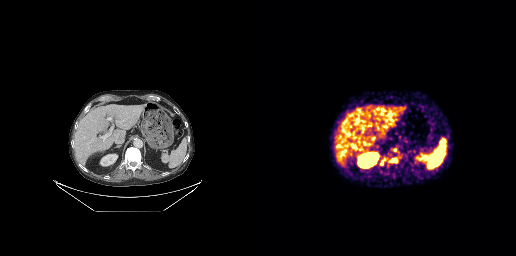
{"modality":"PSMA PET/CT","view":"axial","tracer":"68Ga","image_size":[516,256],"boxes_on":"pet_panel","coord_format":"x0,y0,x1,y1","partial":true,"lesion_bboxes":[[390,157,400,162],[379,157,386,165]],"small_foci_centers":[[394,149]]}